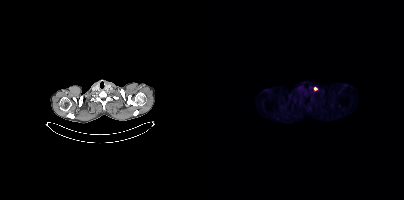
{"image_size":[404,200],"boxes_on":"pet_panel","coord_format":"x0,y0,x1,y1","lesion_bboxes":[],"small_foci_centers":[[315,88]],"modality":"PSMA PET/CT","view":"axial","tracer":"18F"}